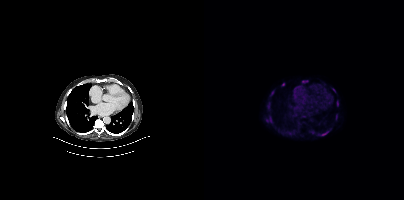
Coordinates are pixels of the whole 404×200 image, on the PET (right) panel. PSMA-avid tumor lesion bounding boxes (x0,y0,x1,y1): [318,131,328,135] [267,102,270,110] [266,117,272,122] [302,80,308,82] [270,92,273,96] [332,88,335,92] [336,115,337,119]. Small PSMA-avid foci (2 to 4 PET voxels across) near (center x, center y): (283, 84) (337, 102).